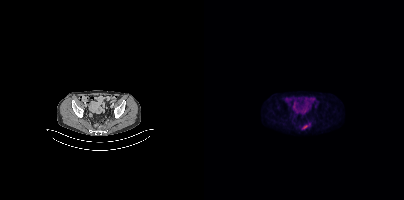
{"image_size":[404,200],"boxes_on":"pet_panel","coord_format":"x0,y0,x1,y1","partial":true,"lesion_bboxes":[[302,125,307,128]],"modality":"PSMA PET/CT","view":"axial","tracer":"18F-PSMA"}